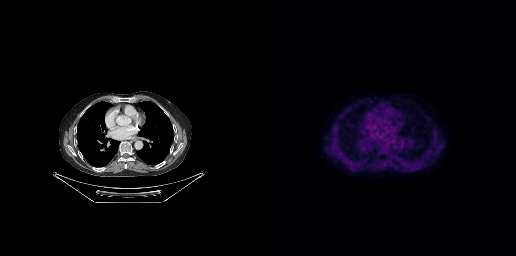
Negative for PSMA-avid disease on this slice.